- Paired axial CT (left) and PSMA PET (right), 18F-PSMA tracer
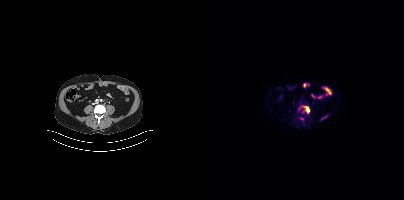
Findings: Coordinates are pixels of the whole 404×200 image, on the PET (right) panel. (showing 2 of 4 foci) PSMA-avid tumor lesion bounding box (x0,y0,x1,y1): [298,105,310,113]. Small PSMA-avid focus (2 to 4 PET voxels across) near (center x, center y): (301, 118).